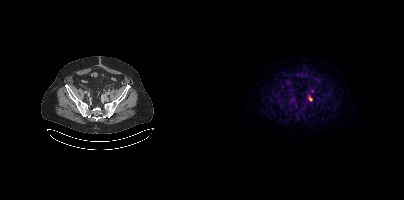
modality: PSMA PET/CT | tracer: [18F]PSMA-1007 | view: axial
Coordinates are pixels of the whole 404×200 image, on the PET (right) panel. Small PSMA-avid foci (2 to 4 PET voxels across) near (center x, center y): (311, 112) | (309, 99).